- Paired axial CT (left) and PSMA PET (right), 18F tracer
- acquired on Siemens Biograph mCT Flow 20
- PET matrix 200×200, 4.1 mm in-plane voxel size
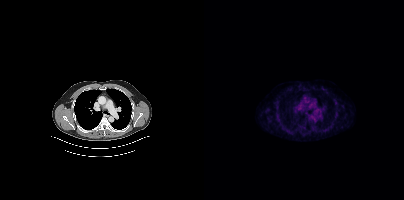
Findings: No PSMA-avid tumor lesions on this slice.